- Left: CT. Right: PSMA PET, same axial level, [18F]PSMA-1007 tracer
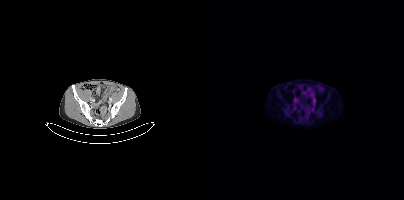
Findings: Coordinates are pixels of the whole 404×200 image, on the PET (right) panel. Small PSMA-avid focus (2 to 4 PET voxels across) near (center x, center y): (287, 112).